- Two-panel axial: CT | PSMA PET, 68Ga-PSMA tracer
- slice position z = -1617 mm
- PET matrix 200×200, 4.1 mm in-plane voxel size
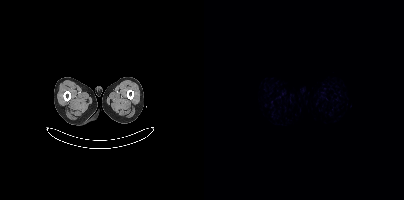
Findings: This slice has no annotated PSMA-avid lesion.